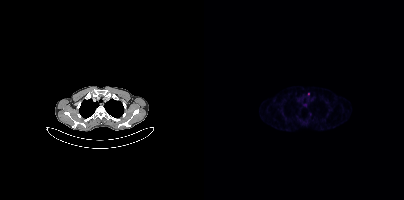
Coordinates are pixels of the whole 404×200 image, on the PET (right) panel. Small PSMA-avid focus (2 to 4 PET voxels across) near (center x, center y): (308, 93). Left: CT. Right: PSMA PET, same axial level, 68Ga-PSMA tracer. Slice position z = -1154 mm.